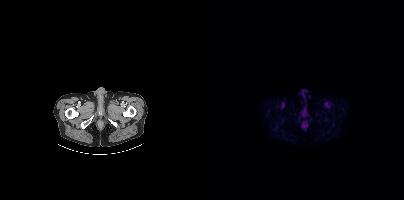
- Left: CT. Right: PSMA PET, same axial level, [18F]PSMA-1007 tracer
- acquired on Siemens Biograph mCT Flow 20
- slice position z = -1060 mm
Findings: Negative for PSMA-avid disease on this slice.